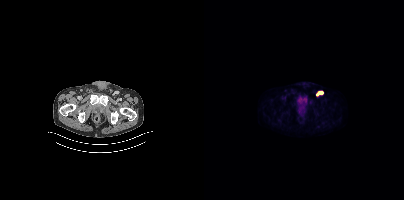
{"modality":"PSMA PET/CT","view":"axial","tracer":"18F-PSMA","image_size":[404,200],"boxes_on":"pet_panel","coord_format":"x0,y0,x1,y1","lesion_bboxes":[[316,91,323,95]]}